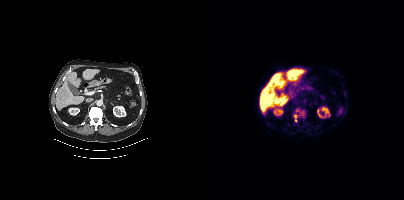
- Two-panel axial: CT | PSMA PET, 18F-PSMA tracer
- slice position z = -651 mm
Findings: Coordinates are pixels of the whole 404×200 image, on the PET (right) panel. PSMA-avid tumor lesion bounding boxes (x0,y0,x1,y1): [294,114,298,121]; [300,111,303,115]. Small PSMA-avid focus (2 to 4 PET voxels across) near (center x, center y): (297, 110).